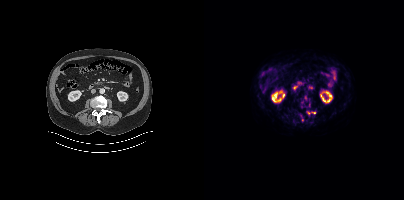
{"modality":"PSMA PET/CT","view":"axial","tracer":"18F","image_size":[404,200],"boxes_on":"pet_panel","coord_format":"x0,y0,x1,y1","partial":true,"lesion_bboxes":[[307,111,315,115]]}